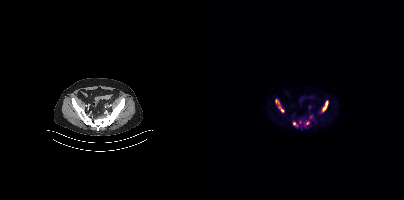
Coordinates are pixels of the whole 404×200 image, on the PET (right) panel. (showing 5 of 7 foci) PSMA-avid tumor lesion bounding boxes (x1, y1, x2, y2): x1=321 y1=100 x2=328 y2=112 / x1=275 y1=99 x2=283 y2=112 / x1=304 y1=120 x2=309 y2=124 / x1=293 y1=122 x2=297 y2=126. Small PSMA-avid focus (2 to 4 PET voxels across) near (center x, center y): (311, 116). Paired axial CT (left) and PSMA PET (right), 18F-PSMA tracer. Acquired on Siemens Biograph mCT Flow 20.